Two-panel axial: CT | PSMA PET, 18F-PSMA tracer. Slice position z = -1409 mm.
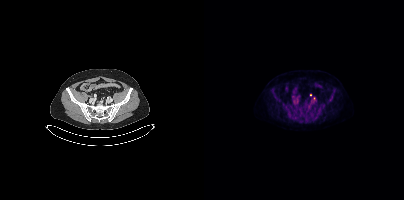
Coordinates are pixels of the whole 404×200 image, on the PET (right) panel. (showing 1 of 2 foci) Small PSMA-avid focus (2 to 4 PET voxels across) near (center x, center y): (310, 94).